modality: PSMA PET/CT | tracer: [18F]PSMA-1007 | view: axial | PET matrix: 200×200
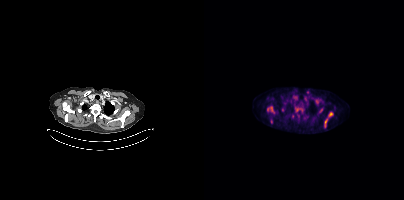
Coordinates are pixels of the whole 404×200 image, on the PET (right) panel. (showing 4 of 5 foci) PSMA-avid tumor lesion bounding boxes (x0,y0,x1,y1): [267,106,273,111]; [328,112,332,116]; [325,119,327,126]. Small PSMA-avid focus (2 to 4 PET voxels across) near (center x, center y): (297, 109).